Two-panel axial: CT | PSMA PET, 18F tracer. Acquired on Siemens Biograph mCT Flow 20. Slice 91 of 429.
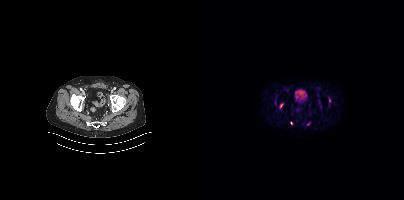
Coordinates are pixels of the whole 404×200 image, on the PET (right) panel. PSMA-avid tumor lesion bounding boxes (partial; 1 more focus not listed):
| # | x0 | y0 | x1 | y1 |
|---|---|---|---|---|
| 1 | 280 | 103 | 282 | 107 |
Small PSMA-avid focus (2 to 4 PET voxels across) near (center x, center y): (291, 123).